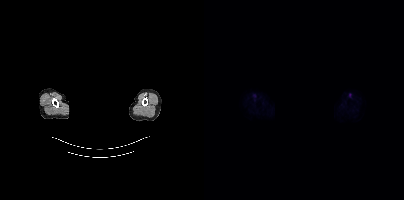
De-identified by setting a box covering the face to black before release. Two-panel axial: CT | PSMA PET, 18F tracer. PET matrix 200×200, 4.1 mm in-plane voxel size. No tumor lesions annotated on this slice.